modality: PSMA PET/CT | tracer: 18F-PSMA | view: axial
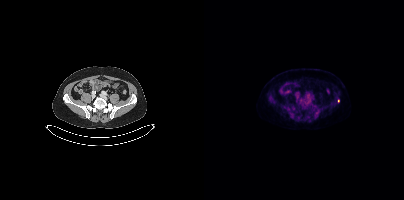
Coordinates are pixels of the whole 404×200 image, on the PET (right) panel. Small PSMA-avid focus (2 to 4 PET voxels across) near (center x, center y): (338, 100).